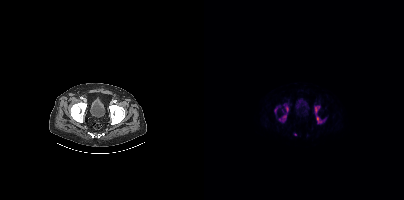
Technique: Two-panel axial: CT | PSMA PET, 18F tracer. acquired on Siemens Biograph mCT Flow 20.
Findings: Coordinates are pixels of the whole 404×200 image, on the PET (right) panel. (showing 5 of 6 foci) PSMA-avid tumor lesion bounding boxes (x0,y0,x1,y1): [314,105,326,123] [278,104,288,122] [274,107,277,113]. Small PSMA-avid foci (2 to 4 PET voxels across) near (center x, center y): (295, 134) (282, 110).